- Left: CT. Right: PSMA PET, same axial level, 68Ga-PSMA tracer
- slice 44 of 263
- PET matrix 256×256, 2.7 mm in-plane voxel size
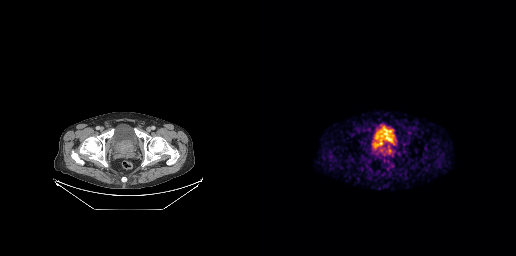
Findings: Coordinates are pixels of the whole 516×256 image, on the PET (right) panel. PSMA-avid tumor lesion bounding box (x1, y1, x2, y2): x1=372 y1=137 x2=395 y2=156.